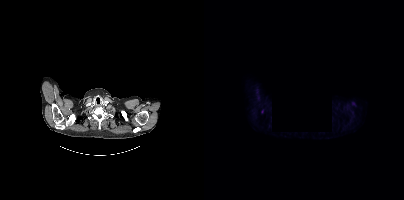
- Paired axial CT (left) and PSMA PET (right), 18F tracer
- acquired on Siemens Biograph mCT Flow 20
- a region was redacted for de-identification by setting it to black
Findings: Only PSMA-avid lesion pieces thinner than 2 PET voxels on this slice (not listed).